The head region is masked for de-identification. Two-panel axial: CT | PSMA PET, 68Ga-PSMA tracer. Slice position z = -200 mm. PET matrix 256×256, 2.7 mm in-plane voxel size.
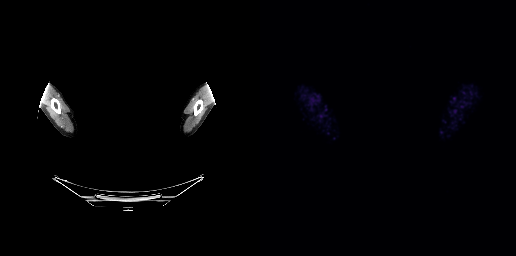
This slice has no annotated PSMA-avid lesion.